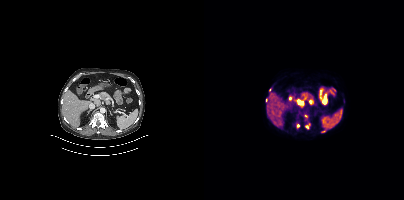
{"modality":"PSMA PET/CT","view":"axial","tracer":"[18F]PSMA-1007","image_size":[404,200],"boxes_on":"pet_panel","coord_format":"x0,y0,x1,y1","lesion_bboxes":[],"small_foci_centers":[[298,125],[307,127],[305,115]]}